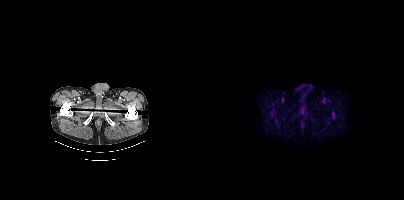
Negative for PSMA-avid disease on this slice. Two-panel axial: CT | PSMA PET, 18F-PSMA tracer. Acquired on Siemens Biograph mCT Flow 20.